Paired axial CT (left) and PSMA PET (right), 18F tracer.
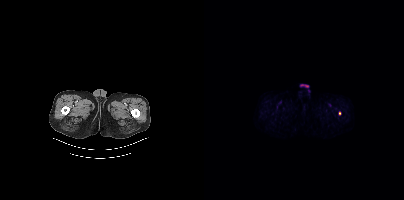
Coordinates are pixels of the whole 404×200 image, on the PET (right) panel. Small PSMA-avid focus (2 to 4 PET voxels across) near (center x, center y): (339, 113).